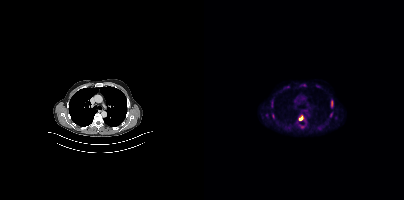
Coordinates are pixels of the whole 404×200 image, on the PET (right) panel. (showing 8 of 10 foci) PSMA-avid tumor lesion bounding boxes (x1, y1, x2, y2): x1=330 y1=99 x2=333 y2=108 | x1=299 y1=115 x2=303 y2=120 | x1=330 y1=112 x2=332 y2=117 | x1=272 y1=114 x2=274 y2=118 | x1=271 y1=101 x2=272 y2=107. Small PSMA-avid foci (2 to 4 PET voxels across) near (center x, center y): (319, 128) | (304, 85) | (266, 114).